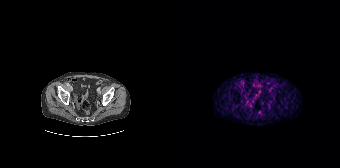
No PSMA-avid tumor lesions on this slice.